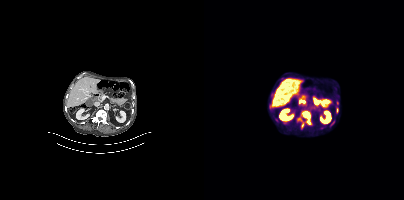
Technique: Left: CT. Right: PSMA PET, same axial level, [18F]PSMA-1007 tracer. slice 170 of 367. PET matrix 200×200, 4.1 mm in-plane voxel size.
Findings: Coordinates are pixels of the whole 404×200 image, on the PET (right) panel. (showing 2 of 3 foci) PSMA-avid tumor lesion bounding box (x0, y0)-(x1, y1): (306, 115)-(310, 119). Small PSMA-avid focus (2 to 4 PET voxels across) near (center x, center y): (301, 126).